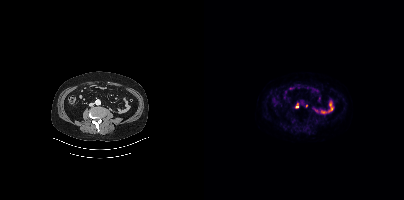
Technique: Paired axial CT (left) and PSMA PET (right), 18F tracer. acquired on Siemens Biograph mCT Flow 20. slice 167 of 452. PET matrix 200×200, 4.1 mm in-plane voxel size.
Findings: Coordinates are pixels of the whole 404×200 image, on the PET (right) panel. (showing 1 of 3 foci) Small PSMA-avid focus (2 to 4 PET voxels across) near (center x, center y): (296, 106).